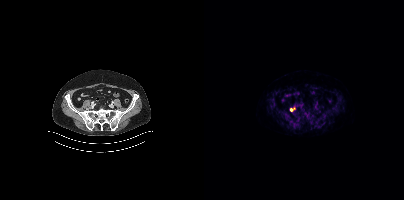
Coordinates are pixels of the whole 404×200 image, on the PET (right) panel. PSMA-avid tumor lesion bounding box (x0, y0)-(x1, y1): (290, 107)-(295, 111).